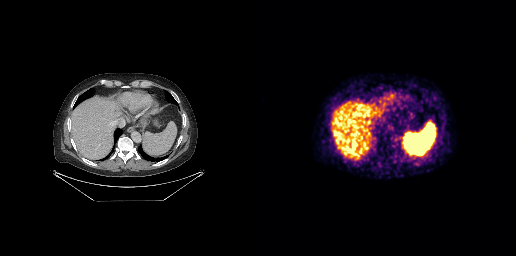
{"image_size":[516,256],"boxes_on":"pet_panel","coord_format":"x0,y0,x1,y1","psma_avid_lesions":false,"modality":"PSMA PET/CT","view":"axial","tracer":"[68Ga]Ga-PSMA-11"}